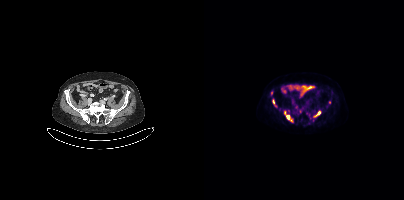
{"image_size":[404,200],"boxes_on":"pet_panel","coord_format":"x0,y0,x1,y1","partial":true,"lesion_bboxes":[[284,111,293,122],[315,111,320,116],[272,100,276,106]],"small_foci_centers":[[302,108],[296,107],[271,93],[329,102]],"modality":"PSMA PET/CT","view":"axial","tracer":"18F-PSMA"}